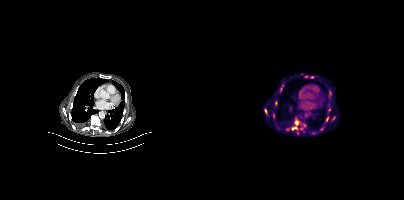
modality: PSMA PET/CT | tracer: 18F-PSMA | view: axial | PET matrix: 200×200
Coordinates are pixels of the whole 404×200 image, on the PET (right) panel. PSMA-avid tumor lesion bounding boxes (x1, y1, x2, y2): x1=291 y1=119 x2=301 y2=130 / x1=264 y1=108 x2=267 y2=115 / x1=280 y1=85 x2=283 y2=92 / x1=328 y1=95 x2=331 y2=100 / x1=326 y1=116 x2=328 y2=121 / x1=273 y1=113 x2=274 y2=117. Small PSMA-avid foci (2 to 4 PET voxels across) near (center x, center y): (287, 129) / (333, 118) / (275, 104).